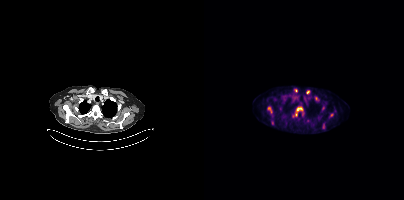
Findings: Coordinates are pixels of the whole 404×200 image, on the PET (right) panel. PSMA-avid tumor lesion bounding boxes (x0,y0,x1,y1): [296,106,302,111], [267,106,272,112]. Small PSMA-avid foci (2 to 4 PET voxels across) near (center x, center y): (307, 91), (295, 90), (296, 114), (316, 97), (331, 114).
Technique: Paired axial CT (left) and PSMA PET (right), 18F-PSMA tracer. PET matrix 200×200, 4.1 mm in-plane voxel size.